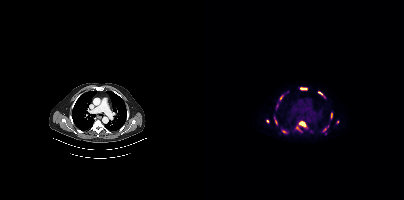
Left: CT. Right: PSMA PET, same axial level, [18F]PSMA-1007 tracer. Slice position z = 160 mm. Coordinates are pixels of the whole 404×200 image, on the PET (right) panel. (showing 5 of 10 foci) PSMA-avid tumor lesion bounding boxes (x0,y0,x1,y1): [299,121,305,127] [300,88,306,89]. Small PSMA-avid foci (2 to 4 PET voxels across) near (center x, center y): (267, 121) (324, 129) (283, 131).